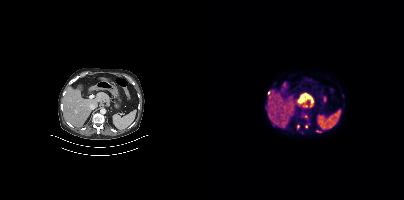
{"image_size":[404,200],"boxes_on":"pet_panel","coord_format":"x0,y0,x1,y1","partial":true,"lesion_bboxes":[],"modality":"PSMA PET/CT","view":"axial","tracer":"[18F]PSMA-1007"}